Left: CT. Right: PSMA PET, same axial level, [68Ga]Ga-PSMA-11 tracer. Acquired on Siemens Biograph 64-4R TruePoint.
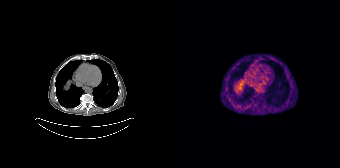
No tumor lesions annotated on this slice.